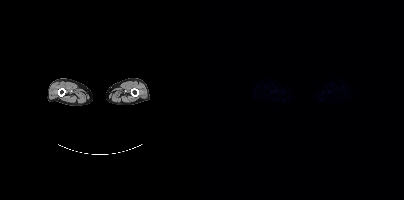
No PSMA-avid tumor lesions on this slice. Left: CT. Right: PSMA PET, same axial level, [18F]PSMA-1007 tracer. Slice position z = -1280 mm. PET matrix 200×200, 4.1 mm in-plane voxel size.